Technique: Two-panel axial: CT | PSMA PET, [68Ga]Ga-PSMA-11 tracer. acquired on Siemens Biograph mCT Flow 20. slice position z = -1051 mm. PET matrix 200×200, 4.1 mm in-plane voxel size.
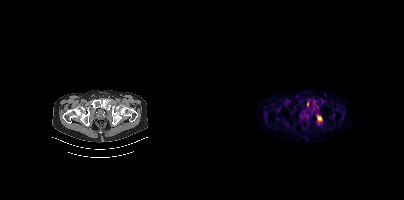
Findings: Coordinates are pixels of the whole 404×200 image, on the PET (right) panel. PSMA-avid tumor lesion bounding boxes (x0,y0,x1,y1): [317,115,321,121], [307,100,309,106].